Left: CT. Right: PSMA PET, same axial level, [18F]PSMA-1007 tracer. Acquired on Siemens Biograph mCT Flow 20. PET matrix 200×200, 4.1 mm in-plane voxel size.
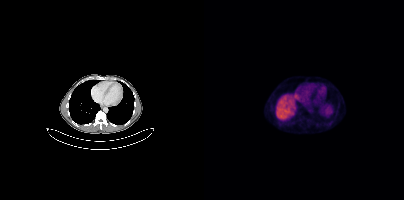
Negative for PSMA-avid disease on this slice.